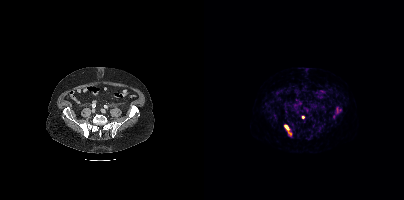
Coordinates are pixels of the whole 404×200 image, on the PET (right) panel. PSMA-avid tumor lesion bounding boxes (x0, y0)-(x1, y1): (284, 125)-(291, 135) / (336, 107)-(341, 113). Small PSMA-avid foci (2 to 4 PET voxels across) near (center x, center y): (303, 117) / (333, 116).
modality: PSMA PET/CT | tracer: 68Ga | view: axial